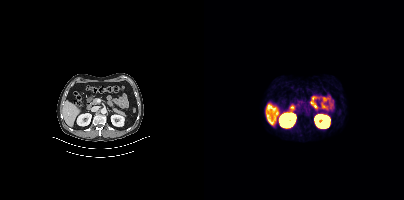
Paired axial CT (left) and PSMA PET (right), 68Ga-PSMA tracer. Slice 204 of 407. PET matrix 200×200, 4.1 mm in-plane voxel size. No PSMA-avid tumor lesions on this slice.